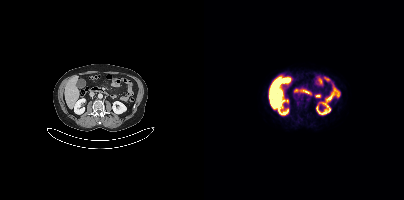
Coordinates are pixels of the whole 404×200 image, on the PET (right) panel. Small PSMA-avid focus (2 to 4 PET voxels across) near (center x, center y): (298, 95).